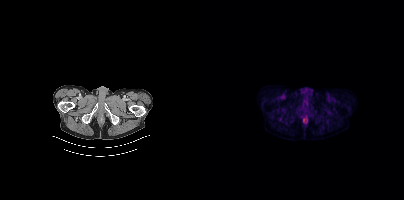
This slice has no annotated PSMA-avid lesion.